Two-panel axial: CT | PSMA PET, 18F tracer. Acquired on GE Discovery 690.
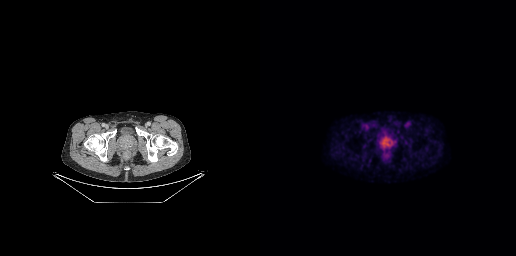
Coordinates are pixels of the whole 516×256 image, on the PET (right) panel. PSMA-avid tumor lesion bounding box (x0, y0)-(x1, y1): (378, 134)-(394, 151).